Technique: Left: CT. Right: PSMA PET, same axial level, 18F tracer. slice 160 of 397.
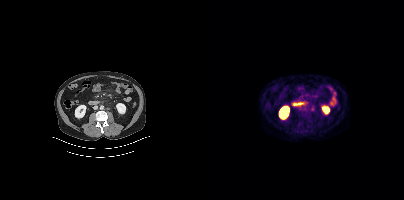
Findings: Coordinates are pixels of the whole 404×200 image, on the PET (right) panel. Small PSMA-avid focus (2 to 4 PET voxels across) near (center x, center y): (312, 109).